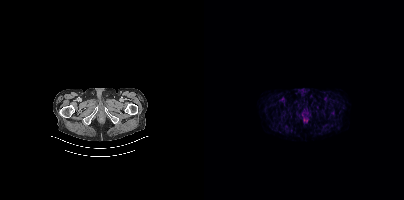
{"modality":"PSMA PET/CT","view":"axial","tracer":"18F-PSMA","image_size":[404,200],"boxes_on":"pet_panel","coord_format":"x0,y0,x1,y1","psma_avid_lesions":false}